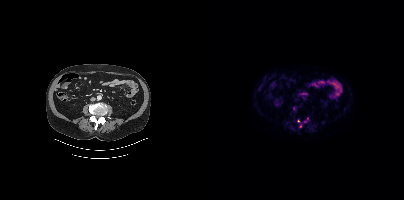
Coordinates are pixels of the whole 404×200 image, on the PET (right) panel. (showing 2 of 3 foci) Small PSMA-avid foci (2 to 4 PET voxels across) near (center x, center y): (298, 120) | (300, 126).